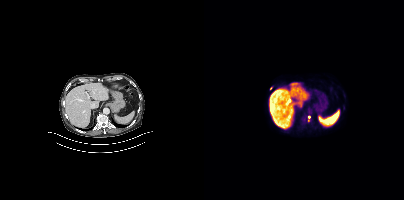
Coordinates are pixels of the whole 404×200 image, on the PET (right) panel. Small PSMA-avid foci (2 to 4 PET voxels across) near (center x, center y): (270, 88); (308, 116).